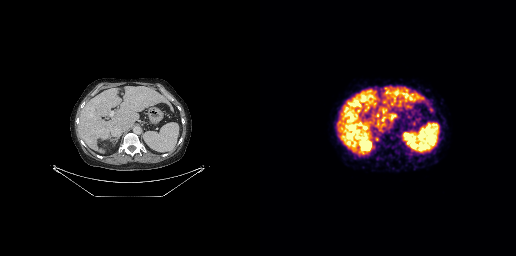
{"modality":"PSMA PET/CT","view":"axial","tracer":"[68Ga]Ga-PSMA-11","image_size":[516,256],"boxes_on":"pet_panel","coord_format":"x0,y0,x1,y1","psma_avid_lesions":false}